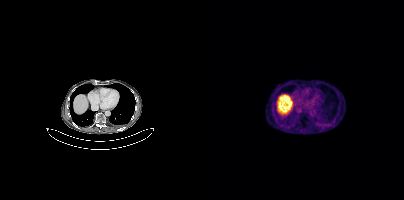
Findings: Negative for PSMA-avid disease on this slice.
Technique: Left: CT. Right: PSMA PET, same axial level, [68Ga]Ga-PSMA-11 tracer. acquired on Siemens Biograph mCT Flow 20. slice position z = -676 mm.